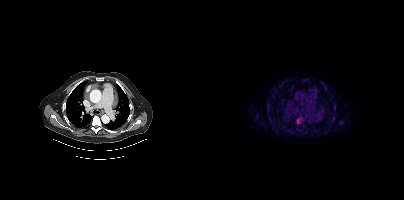
Findings: Coordinates are pixels of the whole 404×200 image, on the PET (right) panel. PSMA-avid tumor lesion bounding box (x1, y1, x2, y2): x1=297 y1=117 x2=301 y2=123.
- Paired axial CT (left) and PSMA PET (right), 18F tracer
- slice 336 of 454